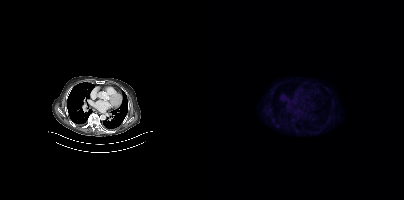
Findings: Only PSMA-avid lesion pieces thinner than 2 PET voxels on this slice (not listed).
- Paired axial CT (left) and PSMA PET (right), 18F-PSMA tracer
- acquired on Siemens Biograph mCT Flow 20
- slice 243 of 383